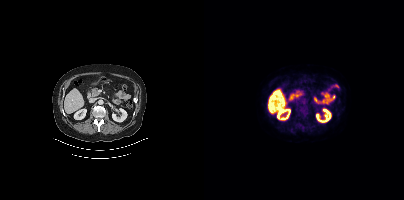
Technique: Paired axial CT (left) and PSMA PET (right), 18F tracer. acquired on Siemens Biograph mCT Flow 20.
Findings: Coordinates are pixels of the whole 404×200 image, on the PET (right) panel. PSMA-avid tumor lesion bounding box (x1, y1, x2, y2): x1=297 y1=106 x2=309 y2=119.